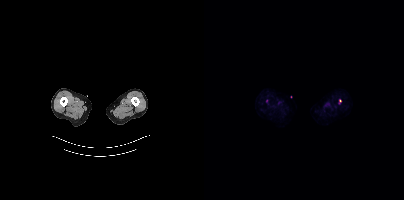
modality: PSMA PET/CT | tracer: [18F]PSMA-1007 | view: axial | PET matrix: 200×200
Coordinates are pixels of the whole 404×200 image, on the PET (right) panel. Small PSMA-avid foci (2 to 4 PET voxels across) near (center x, center y): (340, 100) / (266, 100).